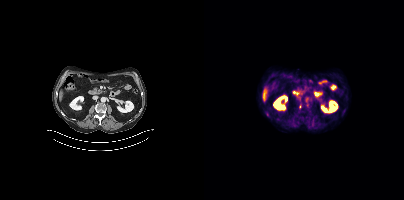
Coordinates are pixels of the whole 404×200 image, on the PET (right) panel. (showing 1 of 2 foci) Small PSMA-avid focus (2 to 4 PET voxels across) near (center x, center y): (299, 106). Two-panel axial: CT | PSMA PET, 18F-PSMA tracer. Slice position z = -558 mm. PET matrix 200×200, 4.1 mm in-plane voxel size.